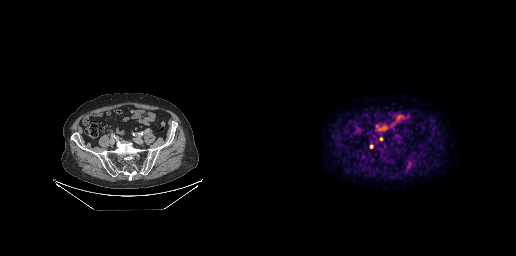
{"image_size":[516,256],"boxes_on":"pet_panel","coord_format":"x0,y0,x1,y1","lesion_bboxes":[[370,144,373,148]],"small_foci_centers":[[381,138]],"modality":"PSMA PET/CT","view":"axial","tracer":"[18F]PSMA-1007"}